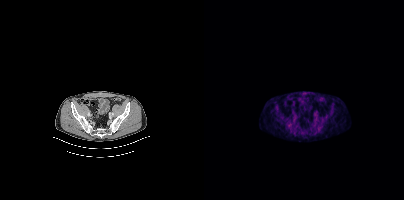
Left: CT. Right: PSMA PET, same axial level, [18F]PSMA-1007 tracer. Slice 100 of 448. PET matrix 200×200, 4.1 mm in-plane voxel size. No tumor lesions annotated on this slice.